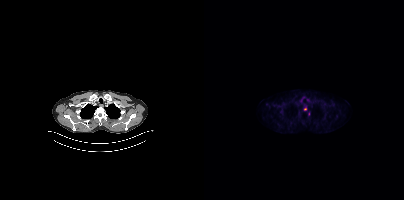
Findings: Coordinates are pixels of the whole 404×200 image, on the PET (right) panel. Small PSMA-avid focus (2 to 4 PET voxels across) near (center x, center y): (305, 109).
- Left: CT. Right: PSMA PET, same axial level, 18F-PSMA tracer
- acquired on Siemens Biograph mCT Flow 20